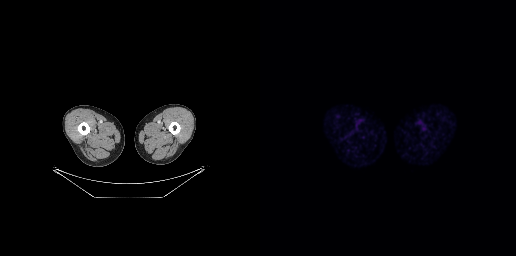
Technique: Paired axial CT (left) and PSMA PET (right), 68Ga-PSMA tracer. slice position z = -965 mm. PET matrix 256×256, 2.7 mm in-plane voxel size.
Findings: This slice has no annotated PSMA-avid lesion.